modality: PSMA PET/CT | tracer: 18F-PSMA | view: axial
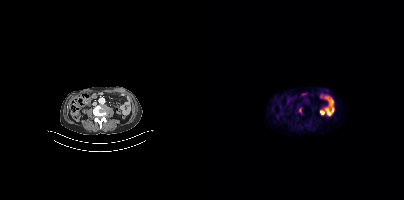
Coordinates are pixels of the whole 404×200 image, on the PET (right) panel. Small PSMA-avid focus (2 to 4 PET voxels across) near (center x, center y): (299, 110).